- Left: CT. Right: PSMA PET, same axial level, 18F-PSMA tracer
- slice 60 of 423
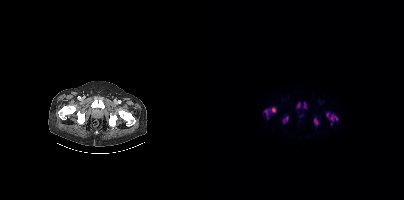
Findings: Coordinates are pixels of the whole 404×200 image, on the PET (right) panel. PSMA-avid tumor lesion bounding boxes (x0, y0)-(x1, y1): (264, 107)-(276, 119); (326, 112)-(338, 125); (314, 117)-(318, 125); (283, 116)-(288, 122); (296, 102)-(300, 107); (303, 102)-(306, 107).